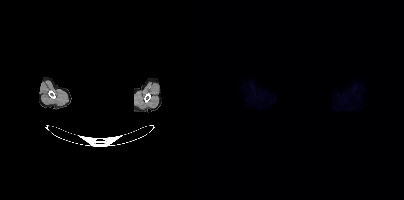
{"modality":"PSMA PET/CT","view":"axial","tracer":"18F-PSMA","image_size":[404,200],"boxes_on":"pet_panel","coord_format":"x0,y0,x1,y1","psma_avid_lesions":false,"redaction":"rectangular block over head set to black"}